modality: PSMA PET/CT | tracer: [18F]PSMA-1007 | view: axial
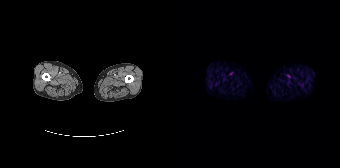
No tumor lesions annotated on this slice.